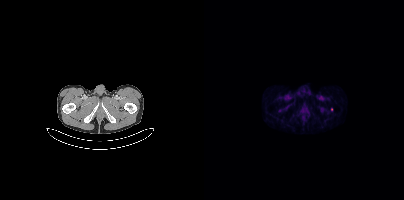
Two-panel axial: CT | PSMA PET, [18F]PSMA-1007 tracer. PET matrix 200×200, 4.1 mm in-plane voxel size. Coordinates are pixels of the whole 404×200 image, on the PET (right) panel. Small PSMA-avid focus (2 to 4 PET voxels across) near (center x, center y): (331, 109).